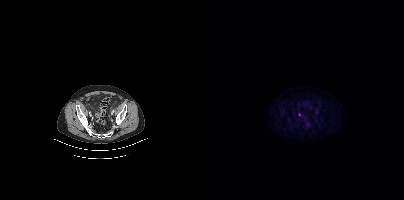
Findings: Coordinates are pixels of the whole 404×200 image, on the PET (right) panel. PSMA-avid tumor lesion bounding box (x1, y1, x2, y2): x1=280 y1=110 x2=286 y2=116.
Technique: Paired axial CT (left) and PSMA PET (right), 18F tracer. acquired on Siemens Biograph mCT Flow 20. PET matrix 200×200, 4.1 mm in-plane voxel size.